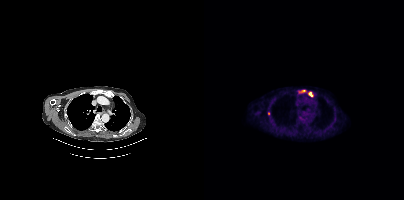
Paired axial CT (left) and PSMA PET (right), 18F tracer. Acquired on Siemens Biograph mCT Flow 20. Coordinates are pixels of the whole 404×200 image, on the PET (right) panel. PSMA-avid tumor lesion bounding boxes (x0, y0)-(x1, y1): (308, 91)-(313, 96) / (299, 90)-(305, 92). Small PSMA-avid focus (2 to 4 PET voxels across) near (center x, center y): (268, 113).